- Two-panel axial: CT | PSMA PET, 18F-PSMA tracer
- slice 17 of 401
- PET matrix 200×200, 4.1 mm in-plane voxel size
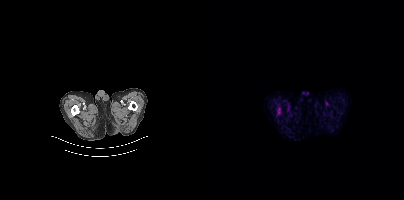
Findings: Coordinates are pixels of the whole 404×200 image, on the PET (right) panel. PSMA-avid tumor lesion bounding box (x0, y0)-(x1, y1): (277, 108)-(280, 114).